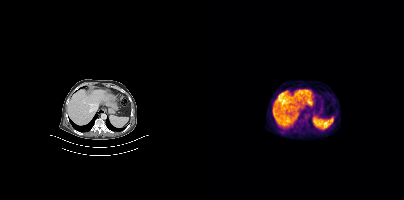
modality: PSMA PET/CT | tracer: 18F | view: axial
Negative for PSMA-avid disease on this slice.